Face de-identified by blanking a block of the head.
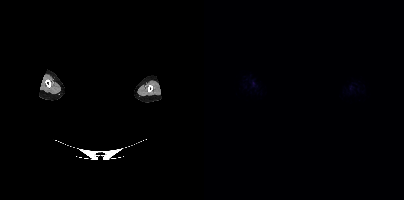
No tumor lesions annotated on this slice.